modality: PSMA PET/CT | tracer: [18F]PSMA-1007 | view: axial | PET matrix: 200×200
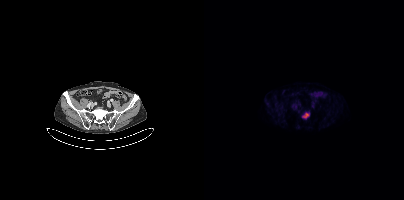
Coordinates are pixels of the whole 404×200 image, on the PET (right) panel. PSMA-avid tumor lesion bounding box (x0,y0,x1,y1): [302,112,309,118].